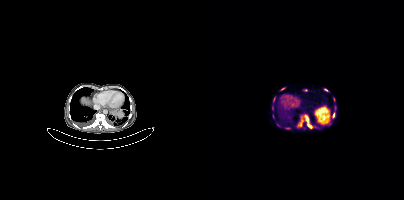
Left: CT. Right: PSMA PET, same axial level, 68Ga tracer. Slice 228 of 393. PET matrix 200×200, 4.1 mm in-plane voxel size.
Coordinates are pixels of the whole 404×200 image, on the PET (right) panel. PSMA-avid tumor lesion bounding boxes (partial; 3 more foci not listed):
| # | x0 | y0 | x1 | y1 |
|---|---|---|---|---|
| 1 | 304 | 115 | 312 | 128 |
| 2 | 298 | 117 | 303 | 126 |
| 3 | 273 | 96 | 275 | 100 |
| 4 | 332 | 113 | 334 | 117 |
Small PSMA-avid foci (2 to 4 PET voxels across) near (center x, center y): (282, 88); (287, 128); (272, 108); (326, 89); (277, 124).